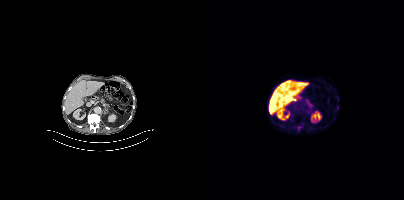
Coordinates are pixels of the whole 404×200 image, on the PET (right) panel. Small PSMA-avid focus (2 to 4 PET voxels across) near (center x, center y): (298, 127).